Two-panel axial: CT | PSMA PET, 18F-PSMA tracer. PET matrix 200×200, 4.1 mm in-plane voxel size.
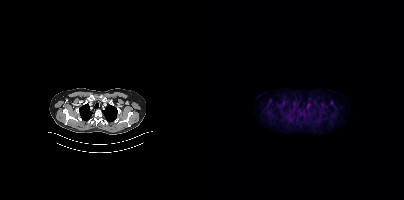
This slice has no annotated PSMA-avid lesion.